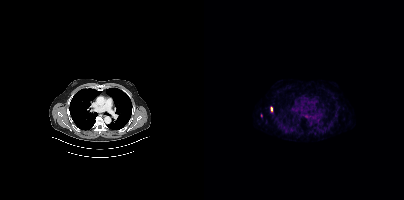
Left: CT. Right: PSMA PET, same axial level, [68Ga]Ga-PSMA-11 tracer. Slice position z = -1040 mm. Coordinates are pixels of the whole 404×200 image, on the PET (right) panel. PSMA-avid tumor lesion bounding box (x0, y0)-(x1, y1): (271, 107)-(272, 111).